- Left: CT. Right: PSMA PET, same axial level, 18F-PSMA tracer
- acquired on Siemens Biograph mCT Flow 20
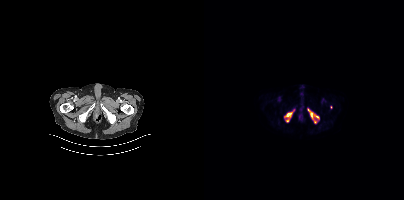
Findings: Coordinates are pixels of the whole 404×200 image, on the PET (right) panel. (showing 3 of 4 foci) PSMA-avid tumor lesion bounding boxes (x0,y0,x1,y1): [308,109,319,123], [285,112,292,122]. Small PSMA-avid focus (2 to 4 PET voxels across) near (center x, center y): (293, 110).